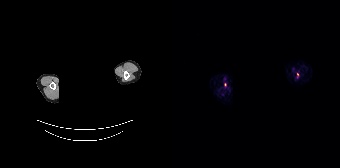
Technique: Paired axial CT (left) and PSMA PET (right), 68Ga tracer. slice 183 of 195.
Note: A rectangle over the head was blacked out to remove identifiable facial features.
Findings: Coordinates are pixels of the whole 340×168 image, on the PET (right) panel. Small PSMA-avid focus (2 to 4 PET voxels across) near (center x, center y): (297, 74).